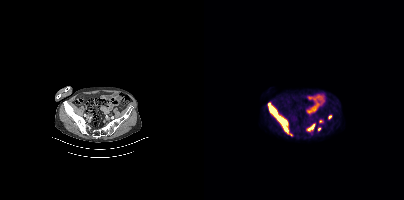
modality: PSMA PET/CT | tracer: 18F-PSMA | view: axial
Coordinates are pixels of the whole 404×200 image, on the PET (right) panel. PSMA-avid tumor lesion bounding boxes (x1, y1, x2, y2): x1=268 y1=102 x2=292 y2=135; x1=306 y1=123 x2=315 y2=131; x1=328 y1=115 x2=332 y2=119; x1=317 y1=127 x2=321 y2=131. Small PSMA-avid focus (2 to 4 PET voxels across) near (center x, center y): (320, 121).